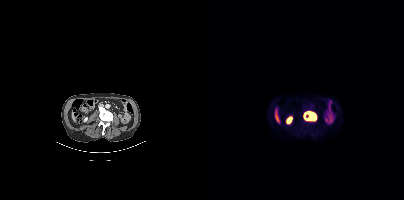
Coordinates are pixels of the whole 404×200 image, on the PET (right) panel. PSMA-avid tumor lesion bounding box (x1, y1, x2, y2): x1=304 y1=112 x2=316 y2=120.